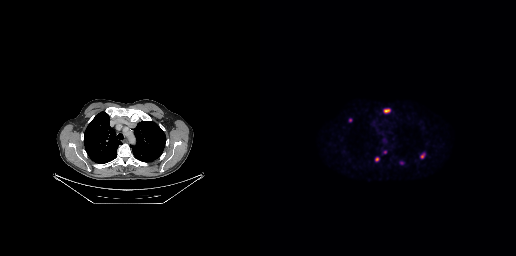
Paired axial CT (left) and PSMA PET (right), [18F]PSMA-1007 tracer. Acquired on GE Discovery 690. Slice position z = -173 mm.
Coordinates are pixels of the whole 516×256 image, on the PET (right) panel. PSMA-avid tumor lesion bounding boxes:
| # | x0 | y0 | x1 | y1 |
|---|---|---|---|---|
| 1 | 383 | 108 | 390 | 113 |
| 2 | 420 | 153 | 425 | 158 |
| 3 | 375 | 157 | 378 | 161 |
Small PSMA-avid foci (2 to 4 PET voxels across) near (center x, center y): (350, 119); (384, 151).